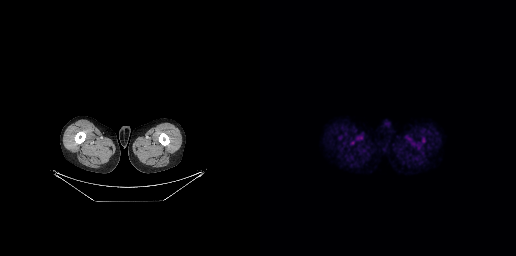
- Paired axial CT (left) and PSMA PET (right), 18F-PSMA tracer
Findings: No tumor lesions annotated on this slice.